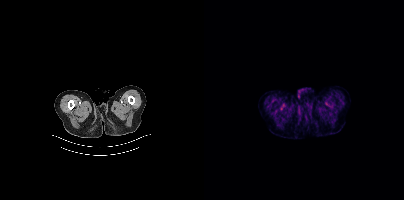
- Two-panel axial: CT | PSMA PET, 18F-PSMA tracer
- acquired on Siemens Biograph mCT Flow 20
- slice 24 of 397
- PET matrix 200×200, 4.1 mm in-plane voxel size
Findings: No PSMA-avid tumor lesions on this slice.